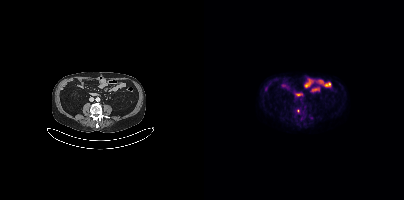
modality: PSMA PET/CT | tracer: 18F-PSMA | view: axial | PET matrix: 200×200
Coordinates are pixels of the whole 404×200 image, on the PET (right) panel. (showing 1 of 2 foci) Small PSMA-avid focus (2 to 4 PET voxels across) near (center x, center y): (311, 117).